Two-panel axial: CT | PSMA PET, [68Ga]Ga-PSMA-11 tracer. Acquired on Siemens Biograph mCT Flow 20. PET matrix 200×200, 4.1 mm in-plane voxel size.
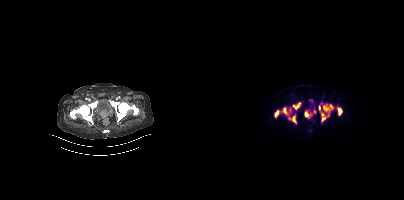
Negative for PSMA-avid disease on this slice.